modality: PSMA PET/CT | tracer: [18F]PSMA-1007 | view: axial
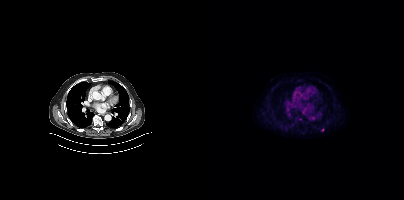
Coordinates are pixels of the whole 404×200 image, on the PET (right) panel. Small PSMA-avid focus (2 to 4 PET voxels across) near (center x, center y): (322, 130).